Left: CT. Right: PSMA PET, same axial level, 18F-PSMA tracer.
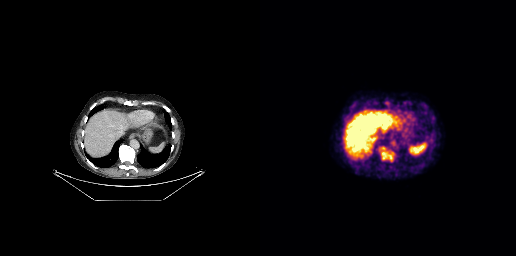
Coordinates are pixels of the whole 516×256 image, on the PET (right) panel. PSMA-avid tumor lesion bounding boxes (partial; 1 more focus not listed):
| # | x0 | y0 | x1 | y1 |
|---|---|---|---|---|
| 1 | 382 | 152 | 392 | 159 |